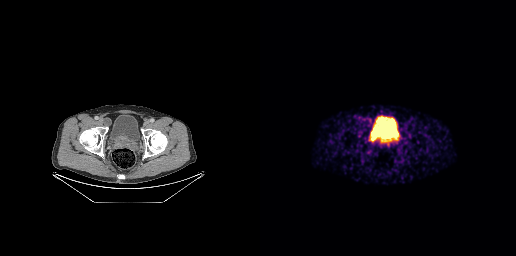
{"modality":"PSMA PET/CT","view":"axial","tracer":"[18F]PSMA-1007","image_size":[516,256],"boxes_on":"pet_panel","coord_format":"x0,y0,x1,y1","lesion_bboxes":[[372,133,386,142],[389,134,396,141]]}